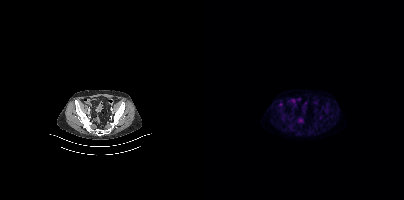
Paired axial CT (left) and PSMA PET (right), 18F tracer. No tumor lesions annotated on this slice.